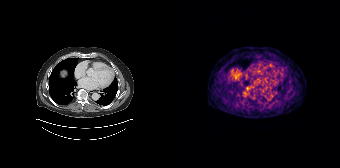
Technique: Paired axial CT (left) and PSMA PET (right), 68Ga-PSMA tracer. slice position z = -1259 mm. PET matrix 168×168, 4.1 mm in-plane voxel size.
Findings: Negative for PSMA-avid disease on this slice.